- Left: CT. Right: PSMA PET, same axial level, 18F tracer
- PET matrix 256×256, 2.7 mm in-plane voxel size
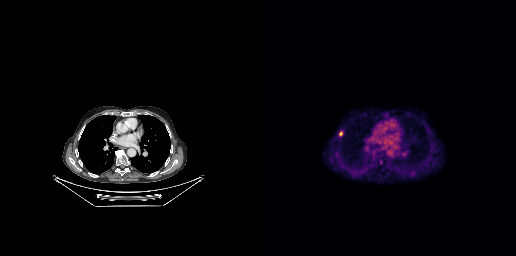
Findings: Coordinates are pixels of the whole 516×256 image, on the PET (right) panel. PSMA-avid tumor lesion bounding box (x0,y0,x1,y1): [339,131,343,136].